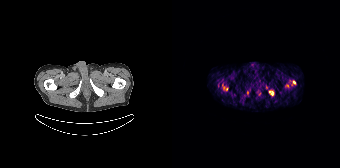
Paired axial CT (left) and PSMA PET (right), [68Ga]Ga-PSMA-11 tracer. Slice 13 of 165. PET matrix 168×168, 4.1 mm in-plane voxel size. Coordinates are pixels of the whole 340×168 image, on the PET (right) panel. (showing 3 of 4 foci) PSMA-avid tumor lesion bounding boxes (x0,y0,x1,y1): [222,83,228,91]; [269,91,273,95]. Small PSMA-avid focus (2 to 4 PET voxels across) near (center x, center y): (294, 82).